- Paired axial CT (left) and PSMA PET (right), 18F-PSMA tracer
- slice position z = -568 mm
- PET matrix 256×256, 2.7 mm in-plane voxel size
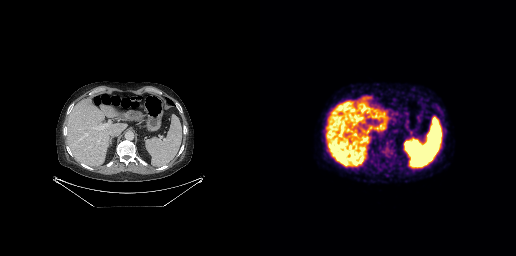
Findings: This slice has no annotated PSMA-avid lesion.